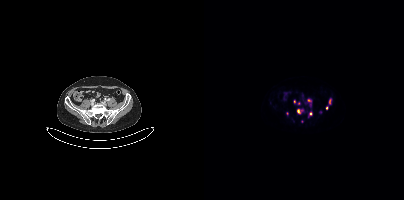
Two-panel axial: CT | PSMA PET, 68Ga tracer. Slice 120 of 411. PET matrix 200×200, 4.1 mm in-plane voxel size. Coordinates are pixels of the whole 404×200 image, on the PET (right) panel. (showing 7 of 11 foci) PSMA-avid tumor lesion bounding boxes (x0,y0,x1,y1): [307,99,311,102]; [297,109,300,113]. Small PSMA-avid foci (2 to 4 PET voxels across) near (center x, center y): (287, 113); (302, 121); (294, 101); (326, 107); (301, 109).